Technique: Left: CT. Right: PSMA PET, same axial level, 18F-PSMA tracer. slice 154 of 508.
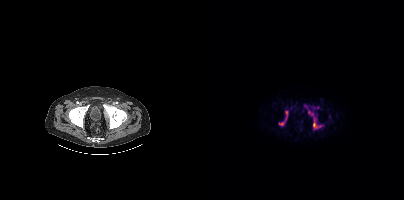
Findings: Coordinates are pixels of the whole 404×200 image, on the PET (right) panel. (showing 4 of 6 foci) PSMA-avid tumor lesion bounding boxes (x1, y1, x2, y2): x1=279 y1=110 x2=288 y2=125 / x1=313 y1=118 x2=323 y2=128 / x1=308 y1=109 x2=313 y2=116 / x1=314 y1=106 x2=318 y2=109.